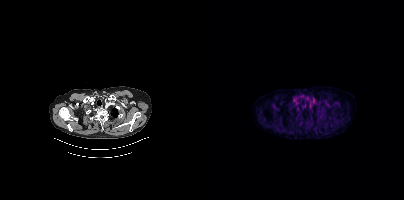
{"modality":"PSMA PET/CT","view":"axial","tracer":"[18F]PSMA-1007","image_size":[404,200],"boxes_on":"pet_panel","coord_format":"x0,y0,x1,y1","psma_avid_lesions":false}